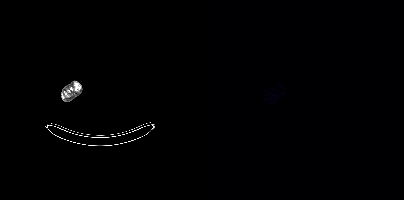
- Paired axial CT (left) and PSMA PET (right), 18F tracer
- acquired on Siemens Biograph mCT Flow 20
- PET matrix 200×200, 4.1 mm in-plane voxel size
Findings: No tumor lesions annotated on this slice.